Two-panel axial: CT | PSMA PET, [18F]PSMA-1007 tracer.
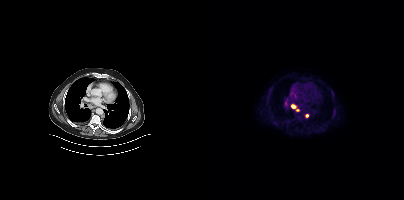
Coordinates are pixels of the whole 404×200 image, on the PET (right) panel. PSMA-avid tumor lesion bounding boxes (partial; 1 more focus not listed):
| # | x0 | y0 | x1 | y1 |
|---|---|---|---|---|
| 1 | 291 | 105 | 295 | 108 |
Small PSMA-avid focus (2 to 4 PET voxels across) near (center x, center y): (307, 115).